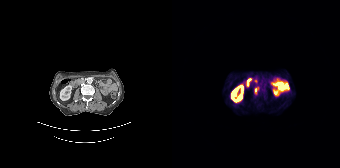
modality: PSMA PET/CT | tracer: 68Ga | view: axial | PET matrix: 168×168
Coordinates are pixels of the whole 340×168 image, on the PET (right) panel. (showing 1 of 2 foci) PSMA-avid tumor lesion bounding box (x0, y0)-(x1, y1): (255, 87)-(258, 91).